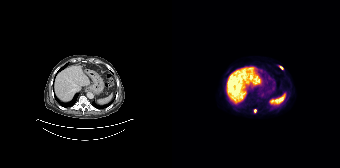
Findings: Coordinates are pixels of the whole 340×168 image, on the PET (right) panel. PSMA-avid tumor lesion bounding box (x1, y1, x2, y2): x1=279 y1=65 x2=283 y2=69. Small PSMA-avid focus (2 to 4 PET voxels across) near (center x, center y): (255, 110).
Technique: Two-panel axial: CT | PSMA PET, [18F]PSMA-1007 tracer. slice 100 of 165. PET matrix 168×168, 4.1 mm in-plane voxel size.